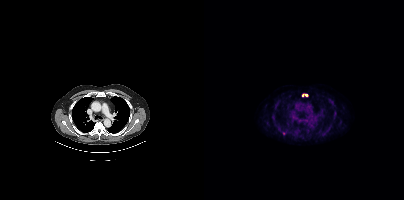
Coordinates are pixels of the whole 404×200 image, on the PET (right) panel. PSMA-avid tumor lesion bounding box (x0, y0)-(x1, y1): (302, 94)-(308, 96).